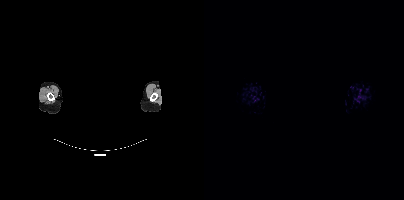
Coordinates are pixels of the whole 404×200 image, on the PET (right) panel. Small PSMA-avid focus (2 to 4 PET voxels across) near (center x, center y): (357, 100).
modality: PSMA PET/CT | tracer: 18F | view: axial | redaction: privacy mask over head